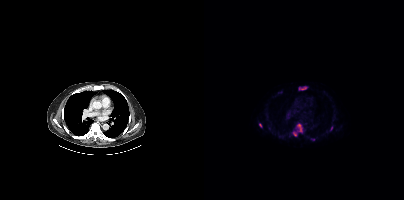
Coordinates are pixels of the whole 404×200 image, on the PET (right) panel. (showing 5 of 6 foci) PSMA-avid tumor lesion bounding boxes (x0, y0)-(x1, y1): (297, 124)-(302, 131) / (299, 86)-(307, 90) / (259, 123)-(262, 127). Small PSMA-avid foci (2 to 4 PET voxels across) near (center x, center y): (294, 133) / (312, 139).